modality: PSMA PET/CT | tracer: [18F]PSMA-1007 | view: axial
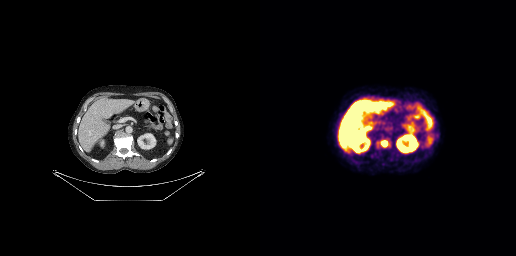
Coordinates are pixels of the whole 516×256 image, on the PET (right) panel. PSMA-avid tumor lesion bounding box (x0, y0)-(x1, y1): (381, 141)-(387, 146).